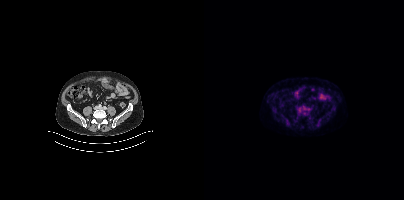
Findings: Coordinates are pixels of the whole 404×200 image, on the PET (right) panel. PSMA-avid tumor lesion bounding box (x0, y0)-(x1, y1): (296, 108)-(300, 112).
Technique: Left: CT. Right: PSMA PET, same axial level, 18F tracer. acquired on Siemens Biograph mCT Flow 20. slice position z = -758 mm.